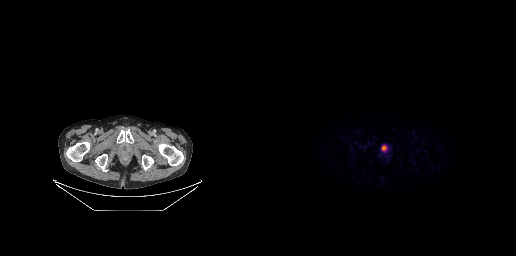
{"modality":"PSMA PET/CT","view":"axial","tracer":"68Ga","image_size":[516,256],"boxes_on":"pet_panel","coord_format":"x0,y0,x1,y1","psma_avid_lesions":false}